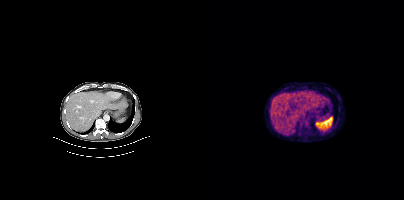
{"modality":"PSMA PET/CT","view":"axial","tracer":"18F-PSMA","image_size":[404,200],"boxes_on":"pet_panel","coord_format":"x0,y0,x1,y1","lesion_bboxes":[[299,118,310,126]]}